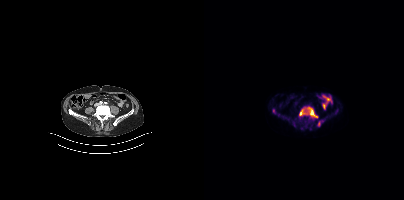
Technique: Paired axial CT (left) and PSMA PET (right), 18F-PSMA tracer. acquired on Siemens Biograph mCT Flow 20. slice position z = -1415 mm. PET matrix 200×200, 4.1 mm in-plane voxel size.
Findings: Coordinates are pixels of the whole 404×200 image, on the PET (right) panel. PSMA-avid tumor lesion bounding boxes (x0,y0,x1,y1): [299,107,318,118]; [273,109,275,113]; [318,121,320,126]; [293,122,295,126].